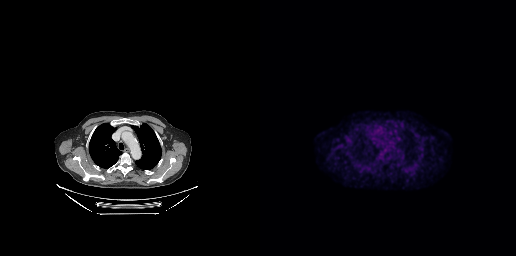
{"image_size":[516,256],"boxes_on":"pet_panel","coord_format":"x0,y0,x1,y1","psma_avid_lesions":false,"modality":"PSMA PET/CT","view":"axial","tracer":"18F"}